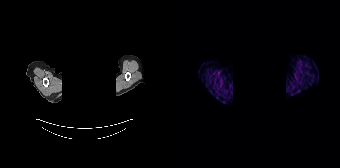
{"modality":"PSMA PET/CT","view":"axial","tracer":"68Ga-PSMA","image_size":[340,168],"boxes_on":"pet_panel","coord_format":"x0,y0,x1,y1","psma_avid_lesions":false,"de-identification":"facial region redacted"}